Paired axial CT (left) and PSMA PET (right), [68Ga]Ga-PSMA-11 tracer.
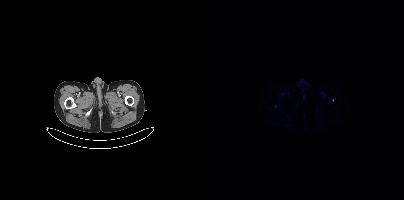
Coordinates are pixels of the whole 404×200 image, on the PET (right) panel. (showing 1 of 2 foci) Small PSMA-avid focus (2 to 4 PET voxels across) near (center x, center y): (332, 100).